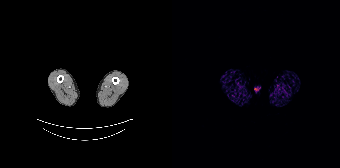
{"modality":"PSMA PET/CT","view":"axial","tracer":"68Ga","image_size":[340,168],"boxes_on":"pet_panel","coord_format":"x0,y0,x1,y1","psma_avid_lesions":false}